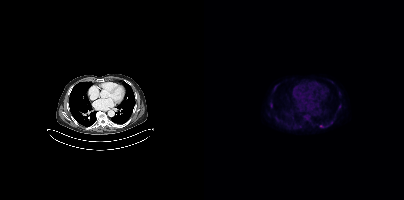
Coordinates are pixels of the whole 404×200 image, on the PET (right) panel. Small PSMA-avid foci (2 to 4 PET voxels across) near (center x, center y): (271, 104), (304, 116).